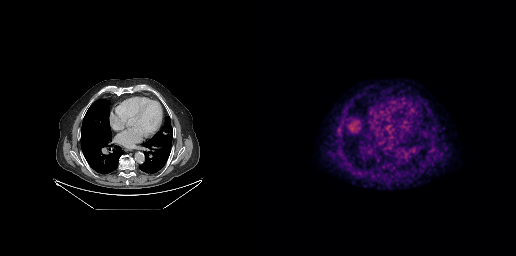
- Left: CT. Right: PSMA PET, same axial level, [18F]PSMA-1007 tracer
- slice position z = -276 mm
- PET matrix 256×256, 2.7 mm in-plane voxel size
Findings: This slice has no annotated PSMA-avid lesion.